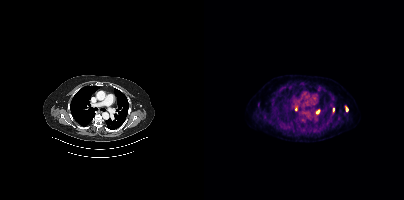
Coordinates are pixels of the whole 404×200 image, on the PET (right) panel. Small PSMA-avid foci (2 to 4 PET voxels across) near (center x, center y): (317, 111) | (346, 108) | (333, 109) | (295, 109).